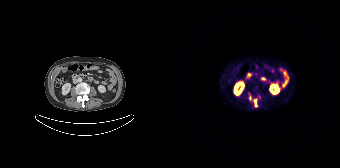
Coordinates are pixels of the whole 340×168 image, on the PET (right) panel. PSMA-avid tumor lesion bounding boxes (partial; 1 more focus not listed):
| # | x0 | y0 | x1 | y1 |
|---|---|---|---|---|
| 1 | 254 | 99 | 257 | 106 |
Paired axial CT (left) and PSMA PET (right), 68Ga-PSMA tracer. Acquired on Siemens Biograph 64-4R TruePoint. Slice 89 of 195. PET matrix 168×168, 4.1 mm in-plane voxel size.